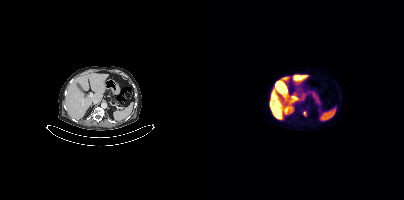
Coordinates are pixels of the whole 404×200 image, on the PET (right) panel. Small PSMA-avid focus (2 to 4 PET voxels across) near (center x, center y): (304, 113).